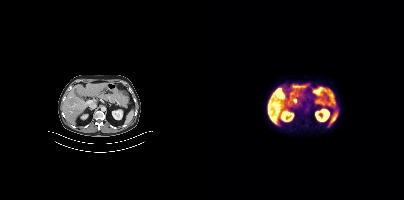
This slice has no annotated PSMA-avid lesion. Paired axial CT (left) and PSMA PET (right), 18F-PSMA tracer.